Technique: Paired axial CT (left) and PSMA PET (right), [18F]PSMA-1007 tracer. acquired on Siemens Biograph mCT Flow 20. PET matrix 200×200, 4.1 mm in-plane voxel size.
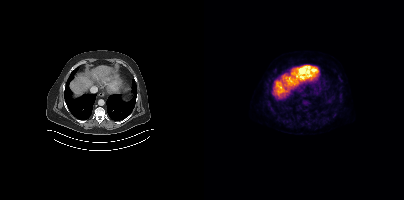
Findings: Coordinates are pixels of the whole 404×200 image, on the PET (right) panel. PSMA-avid tumor lesion bounding box (x0,y0,x1,y1): [339,94,342,99].